- Left: CT. Right: PSMA PET, same axial level, 68Ga tracer
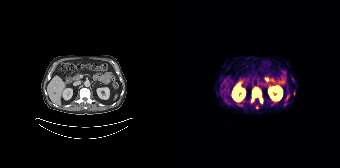
Findings: Coordinates are pixels of the whole 340×168 image, on the PET (right) panel. (showing 3 of 4 foci) PSMA-avid tumor lesion bounding box (x1, y1, x2, y2): x1=252 y1=89 x2=262 y2=102. Small PSMA-avid foci (2 to 4 PET voxels across) near (center x, center y): (285, 103); (252, 99).